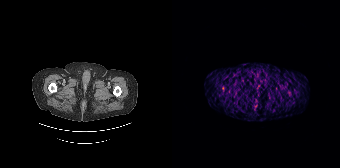
Technique: Left: CT. Right: PSMA PET, same axial level, 68Ga-PSMA tracer. slice 8 of 165.
Findings: No PSMA-avid tumor lesions on this slice.